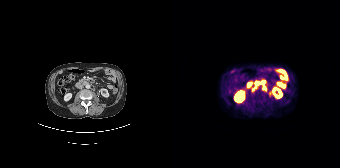
Findings: Coordinates are pixels of the whole 340×168 image, on the PET (right) panel. PSMA-avid tumor lesion bounding boxes (x1, y1, x2, y2): x1=255 y1=81 x2=260 y2=85 | x1=252 y1=87 x2=256 y2=90.
Technique: Two-panel axial: CT | PSMA PET, 68Ga-PSMA tracer. slice position z = -1324 mm.